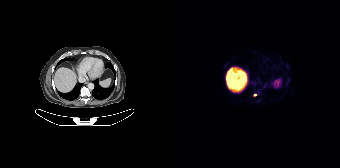
Findings: Coordinates are pixels of the whole 340×168 image, on the PET (right) panel. Small PSMA-avid focus (2 to 4 PET voxels across) near (center x, center y): (254, 95).
- Left: CT. Right: PSMA PET, same axial level, 18F tracer
- acquired on Siemens Biograph 64-4R TruePoint